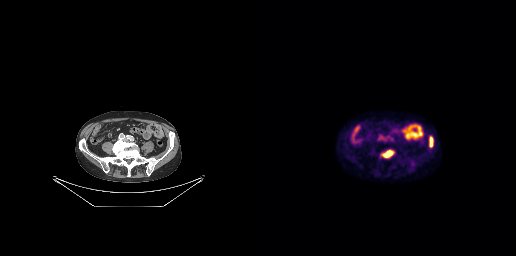
Two-panel axial: CT | PSMA PET, [18F]PSMA-1007 tracer. Slice position z = -564 mm. PET matrix 256×256, 2.7 mm in-plane voxel size.
Coordinates are pixels of the whole 516×256 image, on the PET (right) panel. PSMA-avid tumor lesion bounding boxes:
| # | x0 | y0 | x1 | y1 |
|---|---|---|---|---|
| 1 | 429 | 136 | 433 | 147 |
| 2 | 384 | 151 | 391 | 156 |